Paired axial CT (left) and PSMA PET (right), 68Ga tracer. Slice position z = 1028 mm. PET matrix 200×200, 4.1 mm in-plane voxel size. Facial anatomy redacted by setting a rectangular region of the head to black.
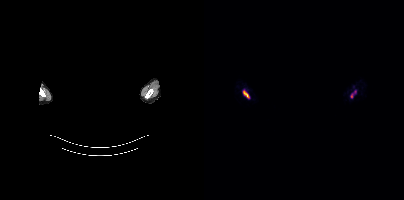
Coordinates are pixels of the whole 404×200 image, on the PET (right) panel. PSMA-avid tumor lesion bounding boxes (x1, y1, x2, y2): x1=243 y1=90 x2=249 y2=98; x1=350 y1=90 x2=356 y2=98.